Left: CT. Right: PSMA PET, same axial level, [68Ga]Ga-PSMA-11 tracer. Acquired on Siemens Biograph 64-4R TruePoint. Slice position z = -948 mm. PET matrix 168×168, 4.1 mm in-plane voxel size.
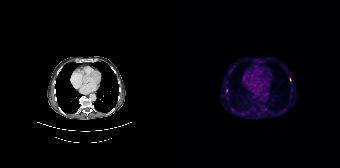
Coordinates are pixels of the whole 340×168 image, on the PET (right) panel. PSMA-avid tumor lesion bounding boxes (partial; 1 more focus not listed):
| # | x0 | y0 | x1 | y1 |
|---|---|---|---|---|
| 1 | 290 | 94 | 292 | 98 |
Small PSMA-avid foci (2 to 4 PET voxels across) near (center x, center y): (290, 79); (231, 108); (226, 90).